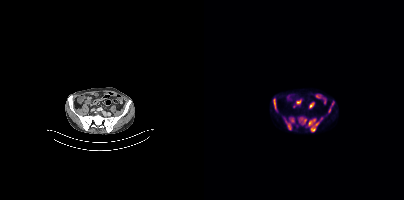
{"modality":"PSMA PET/CT","view":"axial","tracer":"18F-PSMA","image_size":[404,200],"boxes_on":"pet_panel","coord_format":"x0,y0,x1,y1","lesion_bboxes":[[308,117,322,131],[285,118,294,129],[299,117,306,124],[273,98,277,111],[328,108,330,112],[331,102,333,106]]}